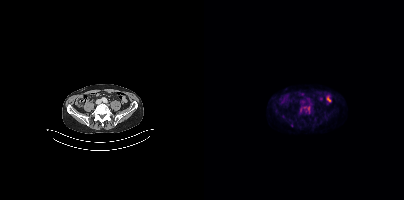
Two-panel axial: CT | PSMA PET, 18F-PSMA tracer. Slice position z = -813 mm. PET matrix 200×200, 4.1 mm in-plane voxel size. Coordinates are pixels of the whole 404×200 image, on the PET (right) panel. (showing 3 of 4 foci) PSMA-avid tumor lesion bounding boxes (x0, y0)-(x1, y1): (299, 109)-(302, 114) | (307, 106)-(309, 112). Small PSMA-avid focus (2 to 4 PET voxels across) near (center x, center y): (304, 107).